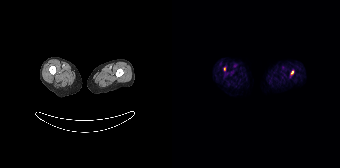
Coordinates are pixels of the whole 340×168 image, on the PET (right) panel. Small PSMA-avid foci (2 to 4 PET voxels across) near (center x, center y): (292, 72) | (224, 69).